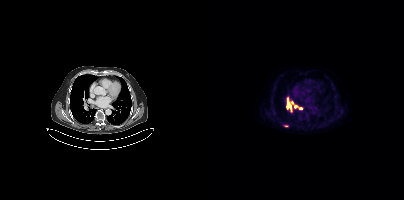
Paired axial CT (left) and PSMA PET (right), 18F tracer. Coordinates are pixels of the whole 404×200 image, on the PET (right) panel. Small PSMA-avid foci (2 to 4 PET voxels across) near (center x, center y): (295, 106); (300, 108).